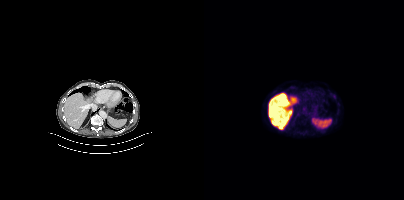
- Left: CT. Right: PSMA PET, same axial level, 18F tracer
- slice 243 of 421
Findings: No PSMA-avid tumor lesions on this slice.